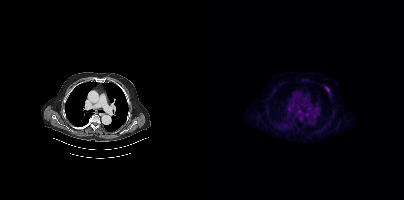
Left: CT. Right: PSMA PET, same axial level, [18F]PSMA-1007 tracer. Slice 312 of 425.
Coordinates are pixels of the whole 404×200 image, on the PET (right) panel. PSMA-avid tumor lesion bounding boxes:
| # | x0 | y0 | x1 | y1 |
|---|---|---|---|---|
| 1 | 325 | 87 | 329 | 91 |